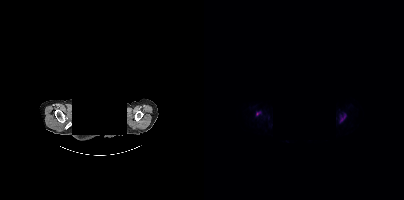
Technique: Two-panel axial: CT | PSMA PET, 18F tracer. PET matrix 200×200, 4.1 mm in-plane voxel size.
Note: The head region is masked for de-identification.
Findings: Coordinates are pixels of the whole 404×200 image, on the PET (right) panel. PSMA-avid tumor lesion bounding box (x1, y1, x2, y2): x1=340 y1=115 x2=345 y2=122. Small PSMA-avid focus (2 to 4 PET voxels across) near (center x, center y): (257, 113).